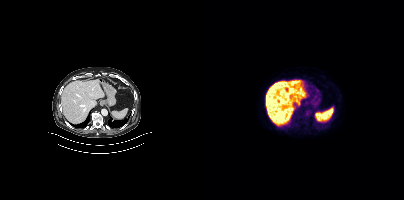
Findings: No PSMA-avid tumor lesions on this slice.
Technique: Two-panel axial: CT | PSMA PET, 18F tracer. slice 276 of 466. PET matrix 200×200, 4.1 mm in-plane voxel size.